Technique: Two-panel axial: CT | PSMA PET, 18F tracer.
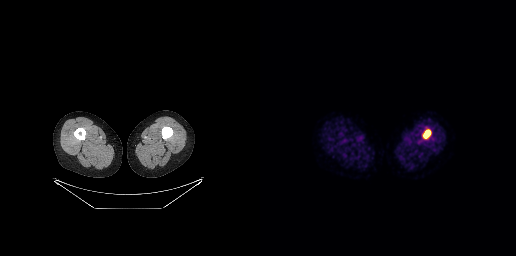
Findings: Coordinates are pixels of the whole 516×256 image, on the PET (right) panel. PSMA-avid tumor lesion bounding box (x0, y0)-(x1, y1): (424, 130)-(430, 138).